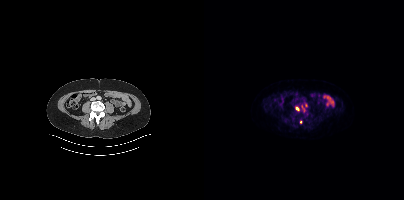
Findings: Coordinates are pixels of the whole 404×200 image, on the PET (right) panel. (showing 2 of 3 foci) Small PSMA-avid foci (2 to 4 PET voxels across) near (center x, center y): (297, 108); (300, 121).
- Left: CT. Right: PSMA PET, same axial level, [18F]PSMA-1007 tracer
- acquired on Siemens Biograph mCT Flow 20
- PET matrix 200×200, 4.1 mm in-plane voxel size